Technique: Left: CT. Right: PSMA PET, same axial level, 18F-PSMA tracer. acquired on Siemens Biograph mCT Flow 20.
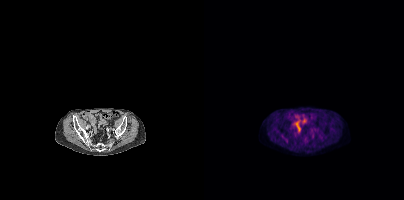
Findings: No tumor lesions annotated on this slice.